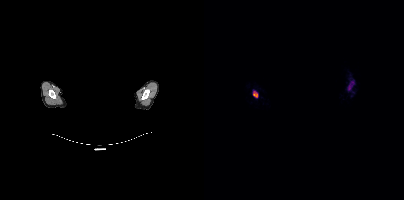
Coordinates are pixels of the whole 404×200 image, on the PET (right) panel. PSMA-avid tumor lesion bounding boxes:
| # | x0 | y0 | x1 | y1 |
|---|---|---|---|---|
| 1 | 253 | 91 | 258 | 97 |
| 2 | 348 | 84 | 352 | 90 |
Privacy masking over the head, with the pixels inside a rectangle set to black. Paired axial CT (left) and PSMA PET (right), 18F tracer. Acquired on Siemens Biograph mCT Flow 20.